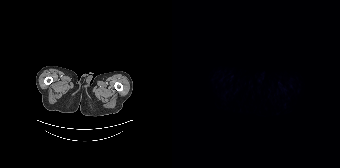
Paired axial CT (left) and PSMA PET (right), 18F-PSMA tracer. Acquired on Siemens Biograph 64-4R TruePoint. PET matrix 168×168, 4.1 mm in-plane voxel size. No PSMA-avid tumor lesions on this slice.